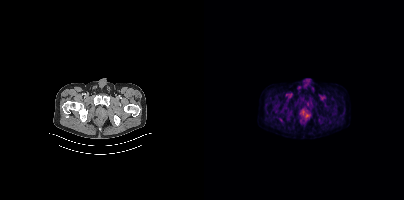
- Paired axial CT (left) and PSMA PET (right), 18F tracer
- acquired on Siemens Biograph mCT Flow 20
- PET matrix 200×200, 4.1 mm in-plane voxel size
Findings: Coordinates are pixels of the whole 404×200 image, on the PET (right) panel. PSMA-avid tumor lesion bounding box (x0, y0)-(x1, y1): (300, 110)-(304, 114). Small PSMA-avid focus (2 to 4 PET voxels across) near (center x, center y): (306, 115).